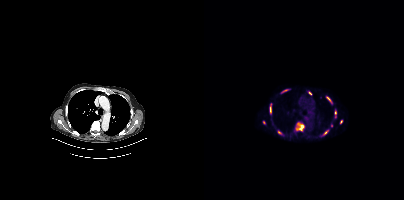
Left: CT. Right: PSMA PET, same axial level, 68Ga tracer. Acquired on Siemens Biograph mCT Flow 20. Coordinates are pixels of the whole 404×200 image, on the PET (right) panel. (showing 10 of 12 foci) PSMA-avid tumor lesion bounding boxes (x0,y0,x1,y1): [295,122,303,131], [270,106,271,113], [326,96,330,100], [323,131,327,135], [283,89,287,92]. Small PSMA-avid foci (2 to 4 PET voxels across) near (center x, center y): (335, 112), (341, 121), (279, 132), (331, 125), (263, 122).